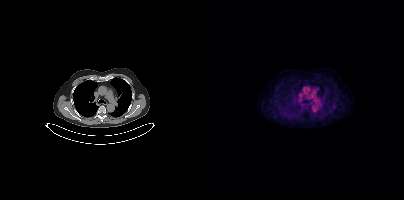
Coordinates are pixels of the whole 404×200 image, on the PET (right) panel. Small PSMA-avid focus (2 to 4 PET voxels across) near (center x, center y): (333, 106).